- Paired axial CT (left) and PSMA PET (right), 18F tracer
- slice 143 of 299
- PET matrix 256×256, 2.7 mm in-plane voxel size
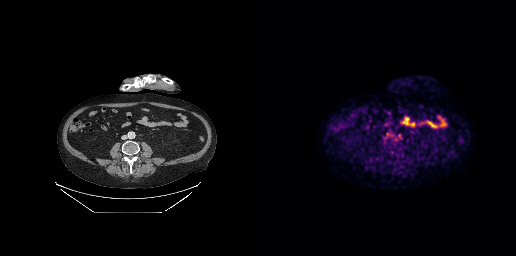
Findings: No tumor lesions annotated on this slice.